modality: PSMA PET/CT | tracer: [68Ga]Ga-PSMA-11 | view: axial
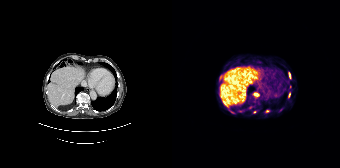
Coordinates are pixels of the whole 340×168 image, on the PET (right) panel. PSMA-avid tumor lesion bounding boxes (x0, y0)-(x1, y1): (253, 93)-(259, 96) / (288, 93)-(290, 97) / (289, 73)-(290, 77). Small PSMA-avid foci (2 to 4 PET voxels across) near (center x, center y): (267, 111) / (221, 77) / (281, 109) / (254, 112).